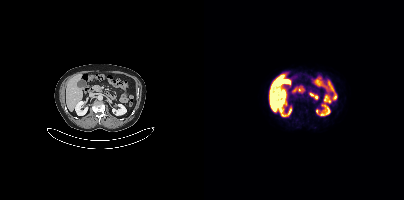
No tumor lesions annotated on this slice.